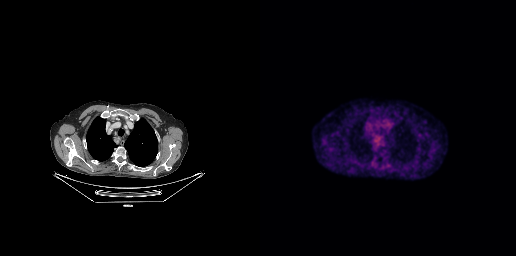
Findings: Coordinates are pixels of the whole 516×256 image, on the PET (right) panel. PSMA-avid tumor lesion bounding box (x0,y0,x1,y1): [375,137,379,141].
Technique: Two-panel axial: CT | PSMA PET, 18F tracer.